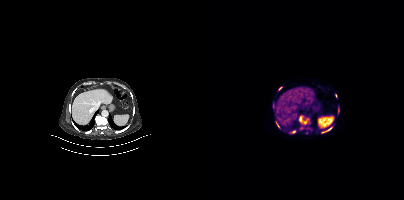
Coordinates are pixels of the whole 404×200 image, on the PET (right) panel. (showing 9 of 11 foci) PSMA-avid tumor lesion bounding boxes (x0, y0)-(x1, y1): (299, 115)-(308, 124); (321, 127)-(332, 133); (278, 87)-(282, 90); (338, 107)-(339, 111). Small PSMA-avid foci (2 to 4 PET voxels across) near (center x, center y): (276, 122); (301, 128); (293, 132); (279, 127); (335, 95).